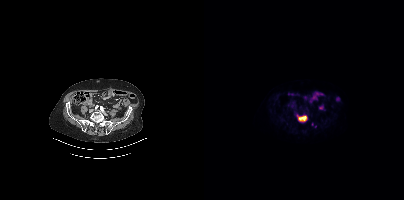
Coordinates are pixels of the whole 404×200 image, on the PET (right) panel. (showing 2 of 3 foci) PSMA-avid tumor lesion bounding box (x0,y0,x1,y1): [296,114,307,122]. Small PSMA-avid focus (2 to 4 PET voxels across) near (center x, center y): (315, 126).